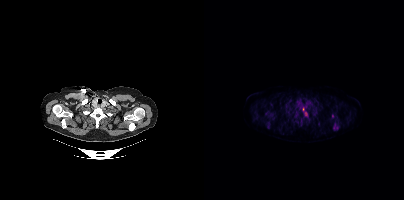
Coordinates are pixels of the whole 404×200 image, on the PET (right) panel. (showing 7 of 8 foci) PSMA-avid tumor lesion bounding boxes (x0, y0)-(x1, y1): (333, 120)-(339, 130) | (302, 108)-(308, 117) | (266, 123)-(270, 127) | (294, 114)-(298, 117). Small PSMA-avid foci (2 to 4 PET voxels across) near (center x, center y): (301, 122) | (266, 113) | (270, 114).